Technique: Left: CT. Right: PSMA PET, same axial level, 18F-PSMA tracer. slice 213 of 508. PET matrix 200×200, 4.1 mm in-plane voxel size.
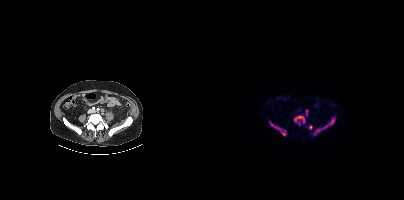
Findings: Coordinates are pixels of the whole 404×200 image, on the PET (right) panel. PSMA-avid tumor lesion bounding boxes (x0, y0)-(x1, y1): (314, 118)-(335, 135) / (294, 115)-(305, 124) / (270, 122)-(280, 129) / (281, 130)-(285, 135). Small PSMA-avid foci (2 to 4 PET voxels across) near (center x, center y): (310, 127) / (305, 114).